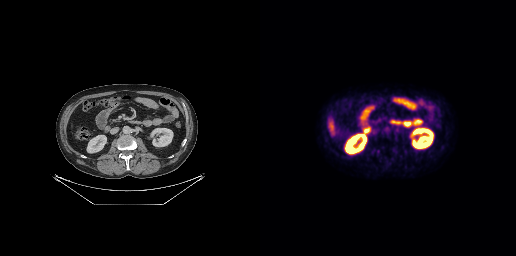
Findings: No PSMA-avid tumor lesions on this slice.
- Left: CT. Right: PSMA PET, same axial level, [18F]PSMA-1007 tracer
- slice position z = -502 mm
- PET matrix 256×256, 2.7 mm in-plane voxel size